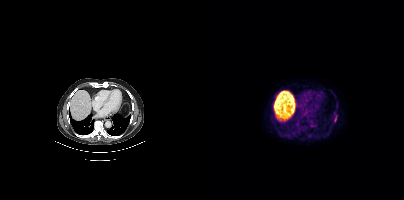
Coordinates are pixels of the whole 404×200 image, on the PET (right) panel. PSMA-avid tumor lesion bounding box (x0, y0)-(x1, y1): (334, 115)-(337, 121).